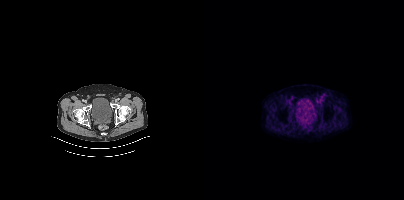
modality: PSMA PET/CT | tracer: 18F | view: axial
Only PSMA-avid lesion pieces thinner than 2 PET voxels on this slice (not listed).